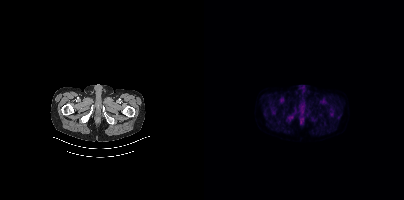
This slice has no annotated PSMA-avid lesion.